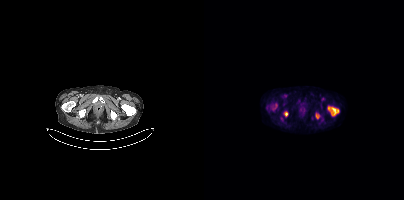
Coordinates are pixels of the whole 404×200 image, on the PET (right) panel. (showing 3 of 5 foci) PSMA-avid tumor lesion bounding boxes (x0, y0)-(x1, y1): (328, 106)-(338, 115) / (284, 111)-(288, 116) / (316, 114)-(318, 118).